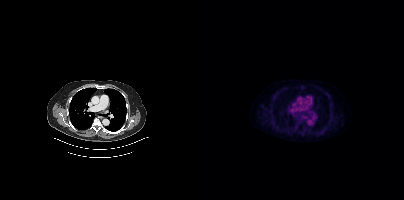
{"modality":"PSMA PET/CT","view":"axial","tracer":"[18F]PSMA-1007","image_size":[404,200],"boxes_on":"pet_panel","coord_format":"x0,y0,x1,y1","psma_avid_lesions":false}